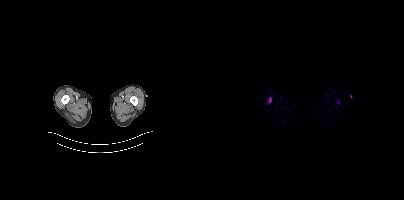
{"modality":"PSMA PET/CT","view":"axial","tracer":"18F-PSMA","image_size":[404,200],"boxes_on":"pet_panel","coord_format":"x0,y0,x1,y1","lesion_bboxes":[[268,98,271,102]]}